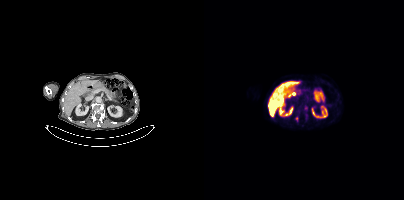
{"modality":"PSMA PET/CT","view":"axial","tracer":"[18F]PSMA-1007","image_size":[404,200],"boxes_on":"pet_panel","coord_format":"x0,y0,x1,y1","lesion_bboxes":[],"small_foci_centers":[[296,118],[298,111],[305,107]]}